- Paired axial CT (left) and PSMA PET (right), 18F tracer
- acquired on Siemens Biograph mCT Flow 20
- slice position z = -1281 mm
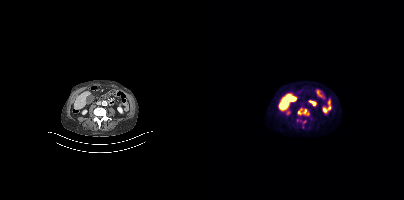
Findings: Coordinates are pixels of the whole 404×200 image, on the PET (right) panel. PSMA-avid tumor lesion bounding boxes (x0, y0)-(x1, y1): (297, 108)-(309, 115) | (303, 120)-(306, 124).